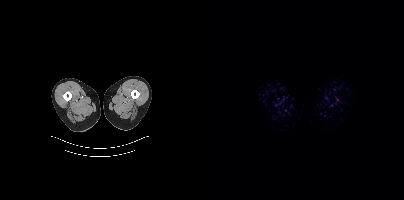
No PSMA-avid tumor lesions on this slice.